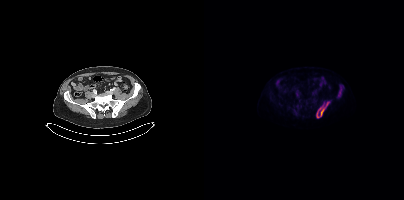
Technique: Left: CT. Right: PSMA PET, same axial level, 18F-PSMA tracer. acquired on Siemens Biograph mCT Flow 20. slice 111 of 403. PET matrix 200×200, 4.1 mm in-plane voxel size.
Findings: Coordinates are pixels of the whole 404×200 image, on the PET (right) panel. (showing 2 of 3 foci) PSMA-avid tumor lesion bounding boxes (x0, y0)-(x1, y1): (316, 102)-(329, 118); (338, 88)-(341, 96).